modality: PSMA PET/CT | tracer: 18F-PSMA | view: axial
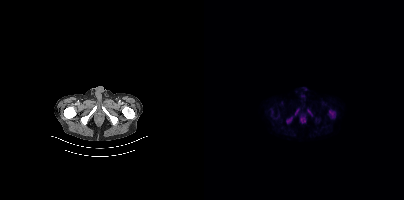
Coordinates are pixels of the whole 404×200 image, on the PET (right) panel. PSMA-avid tumor lesion bounding boxes (x0, y0)-(x1, y1): (329, 110)-(335, 118) | (286, 117)-(292, 123) | (295, 109)-(298, 115). Small PSMA-avid focus (2 to 4 PET voxels across) near (center x, center y): (311, 114).